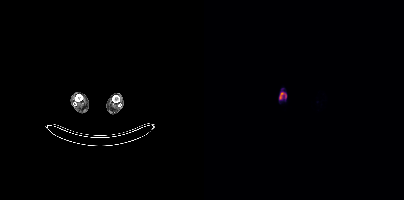
{"modality":"PSMA PET/CT","view":"axial","tracer":"18F","image_size":[404,200],"boxes_on":"pet_panel","coord_format":"x0,y0,x1,y1","lesion_bboxes":[[279,92,286,99]]}